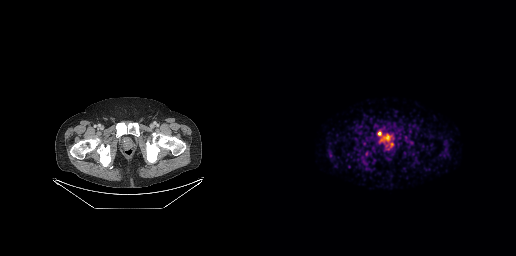
Paired axial CT (left) and PSMA PET (right), [68Ga]Ga-PSMA-11 tracer. Slice position z = -915 mm. Coordinates are pixels of the whole 516×256 image, on the PET (right) panel. PSMA-avid tumor lesion bounding box (x0, y0)-(x1, y1): (378, 131)-(381, 135). Small PSMA-avid focus (2 to 4 PET voxels across) near (center x, center y): (383, 136).